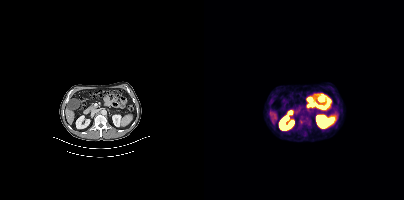
{"modality":"PSMA PET/CT","view":"axial","tracer":"18F-PSMA","image_size":[404,200],"boxes_on":"pet_panel","coord_format":"x0,y0,x1,y1","lesion_bboxes":[[299,116,310,125],[302,133,306,137]]}